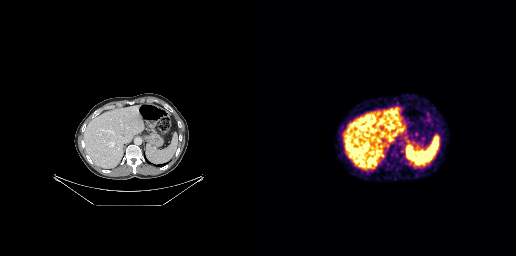
Coordinates are pixels of the whole 516×256 image, on the PET (right) panel. Small PSMA-avid focus (2 to 4 PET voxels across) near (center x, center y): (397, 168).
modality: PSMA PET/CT | tracer: [68Ga]Ga-PSMA-11 | view: axial | PET matrix: 256×256